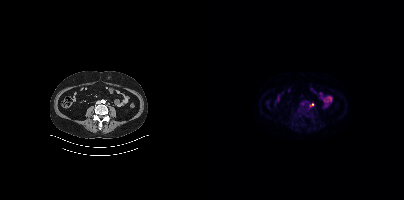
Coordinates are pixels of the whole 404×200 image, on the PET (right) panel. Small PSMA-avid focus (2 to 4 PET voxels across) near (center x, center y): (311, 104).